- Left: CT. Right: PSMA PET, same axial level, 18F tracer
- PET matrix 200×200, 4.1 mm in-plane voxel size
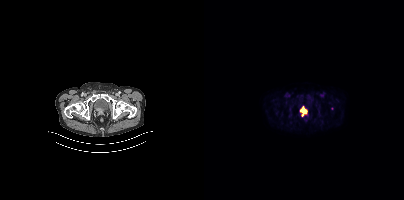
Findings: Coordinates are pixels of the whole 404×200 image, on the PET (right) panel. (showing 2 of 3 foci) PSMA-avid tumor lesion bounding box (x1, y1, x2, y2): x1=304 y1=110 x2=307 y2=115. Small PSMA-avid focus (2 to 4 PET voxels across) near (center x, center y): (302, 107).